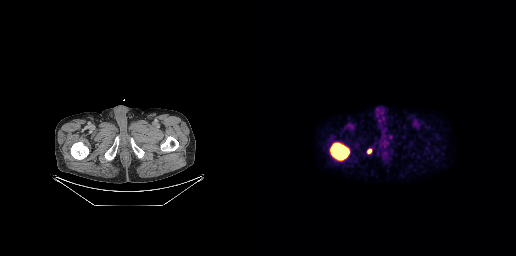
{"modality":"PSMA PET/CT","view":"axial","tracer":"18F-PSMA","image_size":[516,256],"boxes_on":"pet_panel","coord_format":"x0,y0,x1,y1","lesion_bboxes":[[329,142,350,161],[367,149,371,153]]}